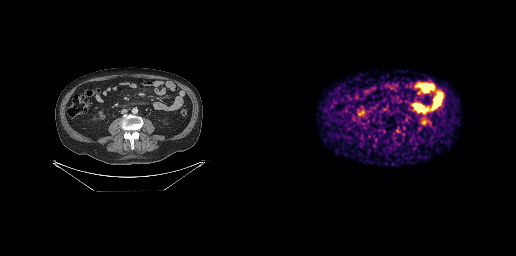
No PSMA-avid tumor lesions on this slice.